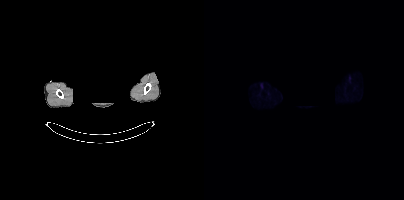
- privacy masking over the head, with the pixels inside a rectangle set to black
- Paired axial CT (left) and PSMA PET (right), 18F tracer
- acquired on Siemens Biograph mCT Flow 20
- PET matrix 200×200, 4.1 mm in-plane voxel size
Findings: No PSMA-avid tumor lesions on this slice.